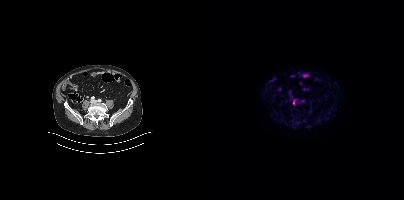
Coordinates are pixels of the whole 404×200 image, on the PET (right) panel. Small PSMA-avid focus (2 to 4 PET voxels across) near (center x, center y): (293, 102).